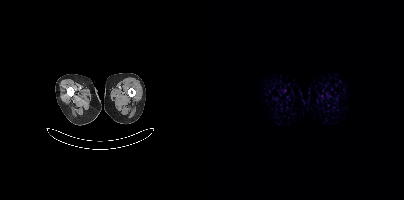
{"image_size":[404,200],"boxes_on":"pet_panel","coord_format":"x0,y0,x1,y1","psma_avid_lesions":false,"modality":"PSMA PET/CT","view":"axial","tracer":"18F"}